Paired axial CT (left) and PSMA PET (right), 18F-PSMA tracer. Slice position z = -1166 mm.
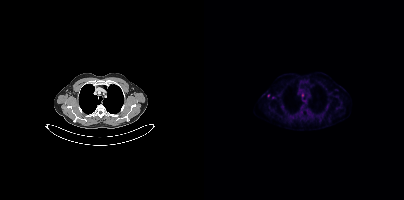
Coordinates are pixels of the whole 404×200 image, on the PET (right) panel. Small PSMA-avid foci (2 to 4 PET voxels across) near (center x, center y): (302, 95) (268, 95) (272, 97).